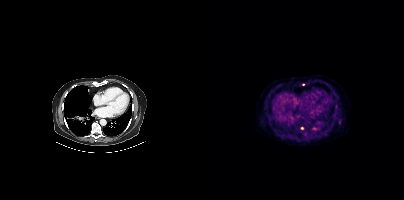
Two-panel axial: CT | PSMA PET, [18F]PSMA-1007 tracer. Coordinates are pixels of the whole 404×200 image, on the PET (right) panel. (showing 3 of 4 foci) Small PSMA-avid foci (2 to 4 PET voxels across) near (center x, center y): (313, 128); (339, 121); (303, 84).